Paired axial CT (left) and PSMA PET (right), 18F tracer. Acquired on GE Discovery 690. Slice 2 of 263. PET matrix 256×256, 2.7 mm in-plane voxel size.
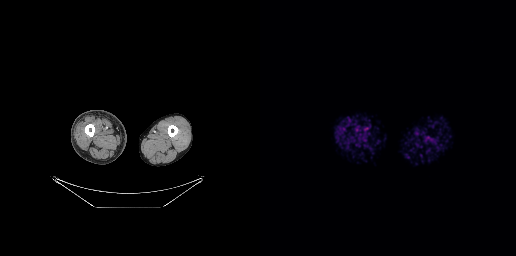
No tumor lesions annotated on this slice.